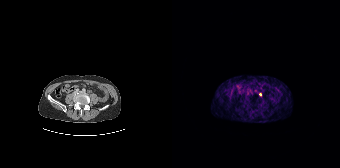
Coordinates are pixels of the whole 340×168 image, on the PET (right) panel. Small PSMA-avid focus (2 to 4 PET voxels across) near (center x, center y): (260, 94).